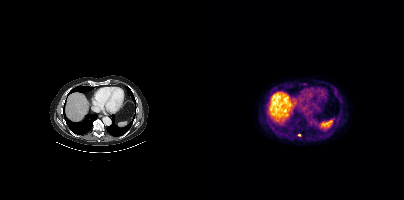
Coordinates are pixels of the whole 404×200 image, on the PET (right) panel. Small PSMA-avid focus (2 to 4 PET voxels across) near (center x, center y): (299, 134).